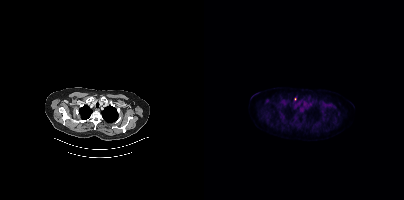
{"modality":"PSMA PET/CT","view":"axial","tracer":"18F-PSMA","image_size":[404,200],"boxes_on":"pet_panel","coord_format":"x0,y0,x1,y1","lesion_bboxes":[],"small_foci_centers":[[295,99]]}